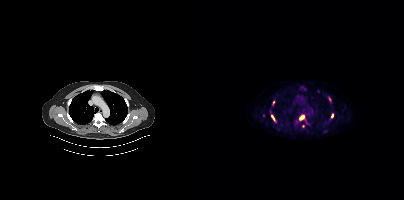
Coordinates are pixels of the whole 404×200 image, on the PET (right) panel. PSMA-avid tumor lesion bounding boxes (x0,y0,x1,y1): [299,115,304,120]; [331,113,333,117]; [271,115,274,120]. Small PSMA-avid foci (2 to 4 PET voxels across) near (center x, center y): (329, 99); (273, 102); (303, 126).